Left: CT. Right: PSMA PET, same axial level, 68Ga tracer. Slice position z = -1583 mm. PET matrix 200×200, 4.1 mm in-plane voxel size.
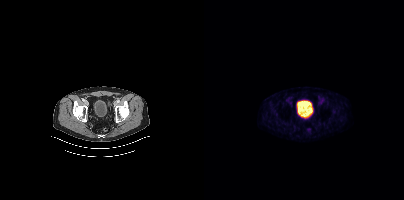
Coordinates are pixels of the whole 404×200 image, on the PET (right) panel. Small PSMA-avid focus (2 to 4 PET voxels across) near (center x, center y): (322, 99).